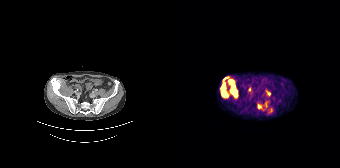
modality: PSMA PET/CT | tracer: 68Ga-PSMA | view: axial
Coordinates are pixels of the whole 340×168 image, on the PET (right) panel. PSMA-avid tumor lesion bounding boxes (x1, y1, x2, y2): x1=220 y1=77 x2=237 y2=98 | x1=257 y1=101 x2=268 y2=110 | x1=266 y1=90 x2=270 y2=95 | x1=269 y1=108 x2=272 y2=112. Small PSMA-avid focus (2 to 4 PET voxels across) near (center x, center y): (249, 89).